Technique: Two-panel axial: CT | PSMA PET, [18F]PSMA-1007 tracer. slice 108 of 409.
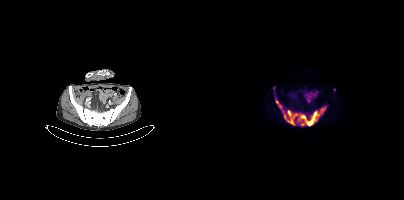
Findings: Coordinates are pixels of the whole 404×200 image, on the PET (right) panel. PSMA-avid tumor lesion bounding box (x1, y1, x2, y2): x1=275 y1=97 x2=326 y2=126. Small PSMA-avid foci (2 to 4 PET voxels across) near (center x, center y): (334, 89) / (273, 88).